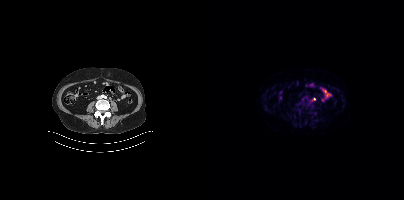
{"modality":"PSMA PET/CT","view":"axial","tracer":"[18F]PSMA-1007","image_size":[404,200],"boxes_on":"pet_panel","coord_format":"x0,y0,x1,y1","lesion_bboxes":[],"small_foci_centers":[[314,98]]}